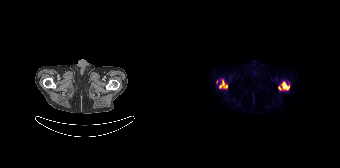
Coordinates are pixels of the whole 340×168 image, on the PET (right) panel. (showing 2 of 3 foci) PSMA-avid tumor lesion bounding boxes (x1, y1, x2, y2): x1=281 y1=81 x2=289 y2=90 | x1=219 y1=80 x2=227 y2=88.